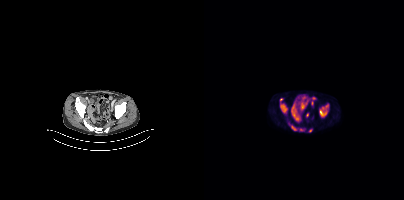
{"modality":"PSMA PET/CT","view":"axial","tracer":"[18F]PSMA-1007","image_size":[404,200],"boxes_on":"pet_panel","coord_format":"x0,y0,x1,y1","lesion_bboxes":[[319,104,328,115],[280,104,287,112],[292,126,296,130]],"small_foci_centers":[[301,129],[281,99],[310,130],[289,124]]}